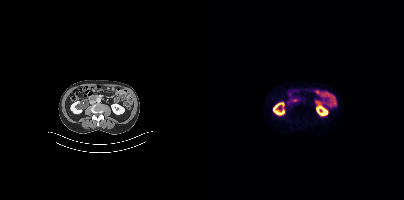
Left: CT. Right: PSMA PET, same axial level, 18F tracer. Acquired on Siemens Biograph mCT Flow 20. Slice 165 of 411. PET matrix 200×200, 4.1 mm in-plane voxel size. Negative for PSMA-avid disease on this slice.